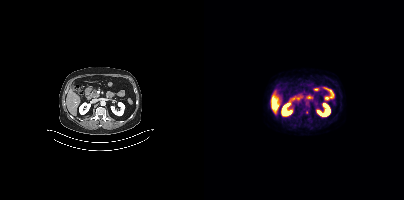
{"image_size":[404,200],"boxes_on":"pet_panel","coord_format":"x0,y0,x1,y1","lesion_bboxes":[],"small_foci_centers":[[307,112]],"modality":"PSMA PET/CT","view":"axial","tracer":"18F"}